Left: CT. Right: PSMA PET, same axial level, [18F]PSMA-1007 tracer. Acquired on Siemens Biograph mCT Flow 20. Slice 167 of 433. PET matrix 200×200, 4.1 mm in-plane voxel size.
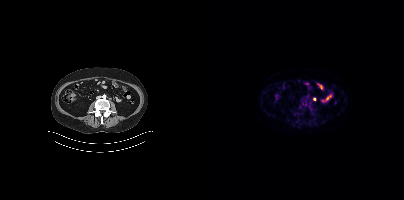
Coordinates are pixels of the whole 404×200 image, on the PET (right) panel. Small PSMA-avid focus (2 to 4 PET voxels across) near (center x, center y): (314, 99).